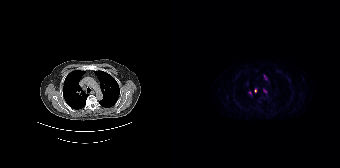
Coordinates are pixels of the whole 340×168 image, on the PET (right) panel. PSMA-avid tumor lesion bounding box (x0,y0,x1,y1): [264,75,266,79]. Small PSMA-avid foci (2 to 4 PET voxels across) near (center x, center y): (255, 90), (265, 91), (249, 92).